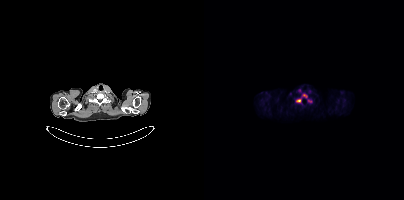
Coordinates are pixels of the whole 404×200 image, on the PET (right) panel. PSMA-avid tumor lesion bounding boxes (x1, y1, x2, y2): x1=296 y1=93 x2=307 y2=102; x1=308 y1=99 x2=312 y2=102.